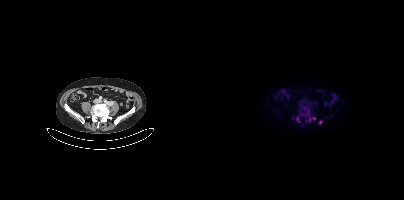
modality: PSMA PET/CT | tracer: 18F-PSMA | view: axial | PET matrix: 200×200
Coordinates are pixels of the whole 404×200 image, on the PET (right) panel. (showing 5 of 6 foci) PSMA-avid tumor lesion bounding boxes (x0,y0,x1,y1): [296,117,299,122]; [319,120,322,124]. Small PSMA-avid foci (2 to 4 PET voxels across) near (center x, center y): (313, 118); (308, 112); (309, 119).